Left: CT. Right: PSMA PET, same axial level, 18F-PSMA tracer. PET matrix 168×168, 4.1 mm in-plane voxel size.
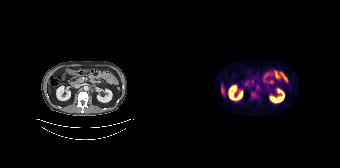
Coordinates are pixels of the whole 340×168 image, on the PET (right) panel. PSMA-avid tumor lesion bounding box (x0,y0,x1,y1): [251,93,256,97].